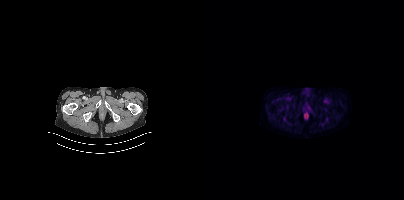
modality: PSMA PET/CT | tracer: [18F]PSMA-1007 | view: axial
Negative for PSMA-avid disease on this slice.